- Left: CT. Right: PSMA PET, same axial level, [68Ga]Ga-PSMA-11 tracer
- slice position z = -544 mm
- PET matrix 256×256, 2.7 mm in-plane voxel size
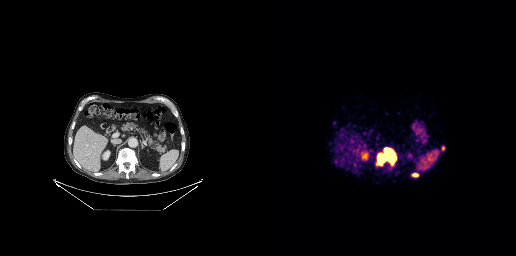
Findings: Coordinates are pixels of the whole 516×256 image, on the PET (right) panel. PSMA-avid tumor lesion bounding boxes (x0, y0)-(x1, y1): (378, 148)-(395, 163) | (412, 173)-(418, 177). Small PSMA-avid focus (2 to 4 PET voxels across) near (center x, center y): (442, 149).